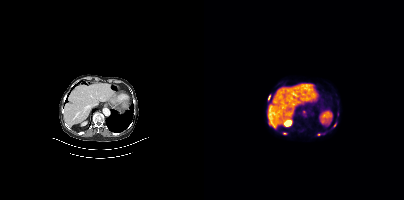
{"modality":"PSMA PET/CT","view":"axial","tracer":"68Ga-PSMA","image_size":[404,200],"boxes_on":"pet_panel","coord_format":"x0,y0,x1,y1","partial":true,"lesion_bboxes":[],"small_foci_centers":[[284,133],[335,124],[268,98],[319,134]]}